Face de-identified by blanking a block of the head. Paired axial CT (left) and PSMA PET (right), 18F-PSMA tracer. PET matrix 200×200, 4.1 mm in-plane voxel size.
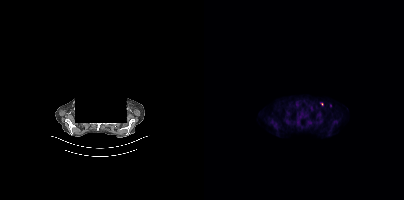
Coordinates are pixels of the whole 404×200 image, on the PET (right) panel. Small PSMA-avid foci (2 to 4 PET voxels across) near (center x, center y): (330, 105) / (322, 104).